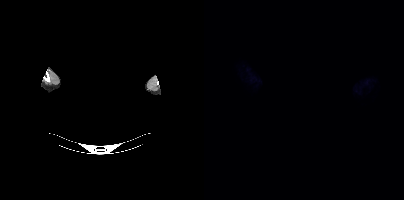
{"modality":"PSMA PET/CT","view":"axial","tracer":"18F","image_size":[404,200],"boxes_on":"pet_panel","coord_format":"x0,y0,x1,y1","psma_avid_lesions":false,"de-identification":"rectangular block over head set to black"}